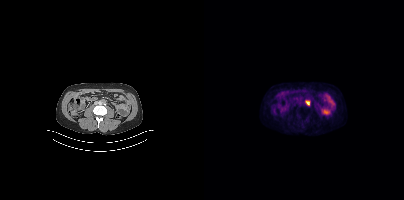
Left: CT. Right: PSMA PET, same axial level, 18F tracer. Acquired on Siemens Biograph mCT Flow 20. Slice position z = -1300 mm. PET matrix 200×200, 4.1 mm in-plane voxel size.
Coordinates are pixels of the whole 404×200 image, on the PET (right) panel. PSMA-avid tumor lesion bounding boxes:
| # | x0 | y0 | x1 | y1 |
|---|---|---|---|---|
| 1 | 305 | 100 | 309 | 105 |